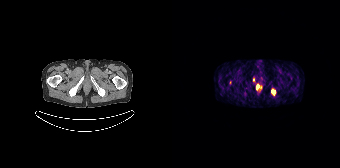
{"modality":"PSMA PET/CT","view":"axial","tracer":"68Ga-PSMA","image_size":[340,168],"boxes_on":"pet_panel","coord_format":"x0,y0,x1,y1","lesion_bboxes":[[271,89,275,95]],"small_foci_centers":[[230,82],[257,86],[253,79]]}